modality: PSMA PET/CT | tracer: 18F-PSMA | view: axial | PET matrix: 200×200 | deidentification: face masked with black rectangle
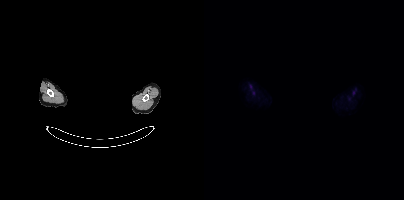
Negative for PSMA-avid disease on this slice.